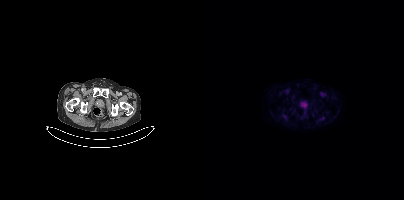
- Two-panel axial: CT | PSMA PET, [18F]PSMA-1007 tracer
- slice position z = -818 mm
- PET matrix 200×200, 4.1 mm in-plane voxel size
Findings: No tumor lesions annotated on this slice.